- Paired axial CT (left) and PSMA PET (right), 18F tracer
- PET matrix 200×200, 4.1 mm in-plane voxel size
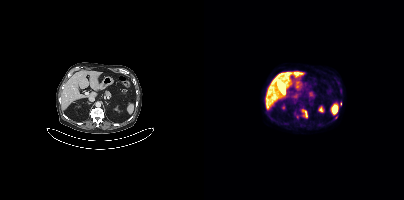
Findings: Coordinates are pixels of the whole 404×200 image, on the PET (right) panel. (showing 2 of 3 foci) PSMA-avid tumor lesion bounding box (x0, y0)-(x1, y1): (303, 110)-(307, 117). Small PSMA-avid focus (2 to 4 PET voxels across) near (center x, center y): (340, 103).